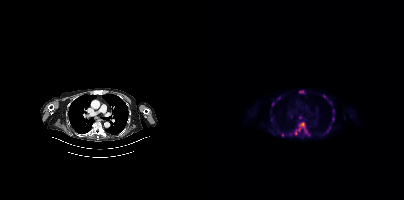
Coordinates are pixels of the whole 404×200 image, on the PET (right) panel. PSMA-avid tumor lesion bounding boxes (partial; 4 more foci not listed):
| # | x0 | y0 | x1 | y1 |
|---|---|---|---|---|
| 1 | 290 | 122 | 310 | 136 |
| 2 | 272 | 102 | 274 | 106 |
| 3 | 277 | 96 | 280 | 100 |
Small PSMA-avid foci (2 to 4 PET voxels across) near (center x, center y): (282, 134); (300, 117); (324, 96); (333, 111); (325, 133); (301, 91); (271, 131).
Left: CT. Right: PSMA PET, same axial level, 18F-PSMA tracer. PET matrix 200×200, 4.1 mm in-plane voxel size.